Technique: Left: CT. Right: PSMA PET, same axial level, 18F-PSMA tracer. acquired on GE Discovery 690. slice position z = -696 mm. PET matrix 256×256, 2.7 mm in-plane voxel size.
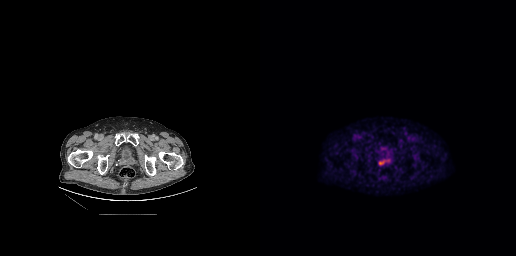
Findings: Coordinates are pixels of the whole 516×256 image, on the PET (right) panel. PSMA-avid tumor lesion bounding box (x0,y0,x1,y1): [378,159,385,165]. Small PSMA-avid focus (2 to 4 PET voxels across) near (center x, center y): (388, 160).